Paired axial CT (left) and PSMA PET (right), [18F]PSMA-1007 tracer. Acquired on Siemens Biograph mCT Flow 20.
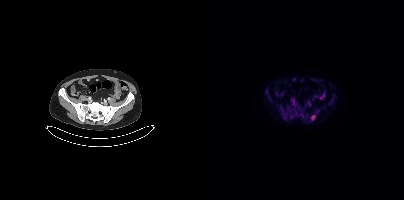
Coordinates are pixels of the whole 404×200 image, on the PET (right) panel. PSMA-avid tumor lesion bounding boxes (partial; 1 more focus not listed):
| # | x0 | y0 | x1 | y1 |
|---|---|---|---|---|
| 1 | 311 | 115 | 315 | 120 |